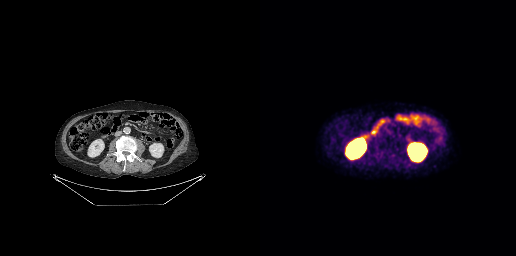
No PSMA-avid tumor lesions on this slice.